Two-panel axial: CT | PSMA PET, 18F-PSMA tracer. Acquired on Siemens Biograph mCT Flow 20.
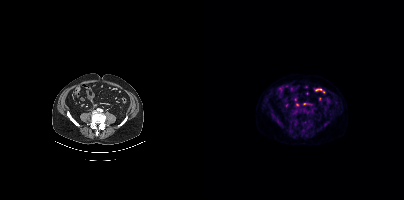
No tumor lesions annotated on this slice.